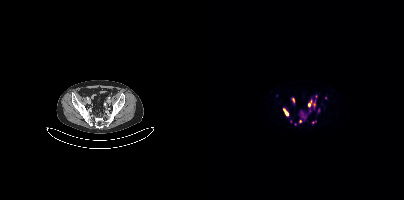
Two-panel axial: CT | PSMA PET, 68Ga-PSMA tracer. Acquired on Siemens Biograph mCT Flow 20. PET matrix 200×200, 4.1 mm in-plane voxel size. Coordinates are pixels of the whole 404×200 image, on the PET (right) panel. (showing 11 of 13 foci) PSMA-avid tumor lesion bounding boxes (x0,y0,x1,y1): [301,113,306,119]; [308,101,315,106]; [283,109,288,114]; [308,109,311,113]; [292,98,294,102]; [318,108,320,112]. Small PSMA-avid foci (2 to 4 PET voxels across) near (center x, center y): (290, 121); (276, 95); (316, 96); (300, 121); (325, 97).